- Left: CT. Right: PSMA PET, same axial level, [18F]PSMA-1007 tracer
- acquired on Siemens Biograph mCT Flow 20
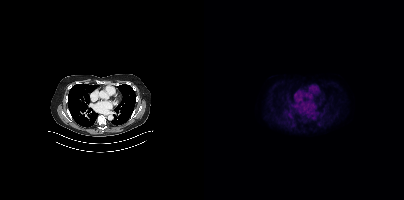
Findings: Negative for PSMA-avid disease on this slice.